Two-panel axial: CT | PSMA PET, [68Ga]Ga-PSMA-11 tracer. Acquired on Siemens Biograph mCT Flow 20. PET matrix 200×200, 4.1 mm in-plane voxel size.
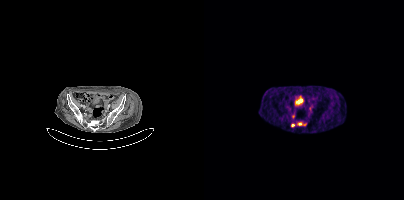
Coordinates are pixels of the whole 404×200 image, on the PET (right) panel. PSMA-avid tumor lesion bounding boxes:
| # | x0 | y0 | x1 | y1 |
|---|---|---|---|---|
| 1 | 292 | 114 | 294 | 118 |
Small PSMA-avid foci (2 to 4 PET voxels across) near (center x, center y): (300, 123); (292, 125); (310, 108); (305, 124).